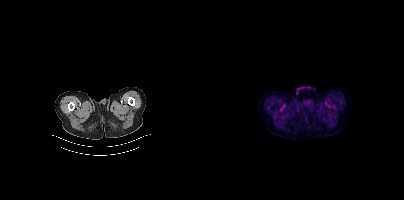
Findings: No tumor lesions annotated on this slice.
- Left: CT. Right: PSMA PET, same axial level, 18F tracer
- slice position z = -1518 mm
- PET matrix 200×200, 4.1 mm in-plane voxel size